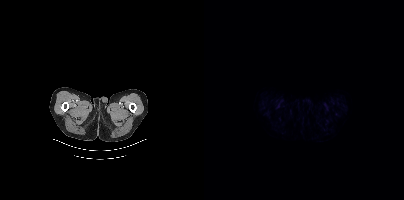
- Left: CT. Right: PSMA PET, same axial level, 18F tracer
- slice 28 of 405
- PET matrix 200×200, 4.1 mm in-plane voxel size
Findings: This slice has no annotated PSMA-avid lesion.